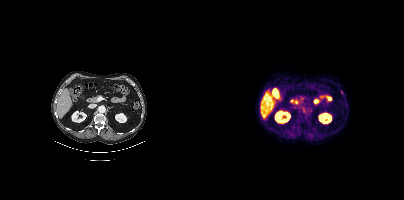
Coordinates are pixels of the whole 404×200 image, on the PET (right) panel. Small PSMA-avid focus (2 to 4 PET voxels across) near (center x, center y): (341, 92). Two-panel axial: CT | PSMA PET, 18F tracer. Acquired on Siemens Biograph mCT Flow 20. Slice position z = -601 mm.